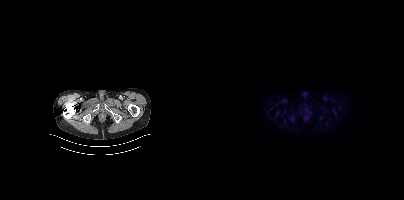
{"image_size":[404,200],"boxes_on":"pet_panel","coord_format":"x0,y0,x1,y1","psma_avid_lesions":false,"modality":"PSMA PET/CT","view":"axial","tracer":"[18F]PSMA-1007"}